redaction: face masked with black rectangle | modality: PSMA PET/CT | tracer: [68Ga]Ga-PSMA-11 | view: axial
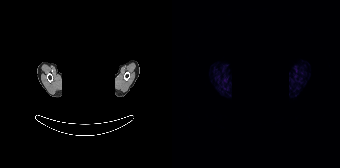
No tumor lesions annotated on this slice.